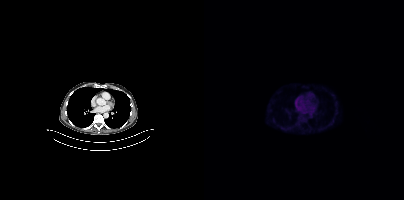
No PSMA-avid tumor lesions on this slice.
modality: PSMA PET/CT | tracer: [18F]PSMA-1007 | view: axial